Left: CT. Right: PSMA PET, same axial level, [18F]PSMA-1007 tracer. Slice position z = -654 mm.
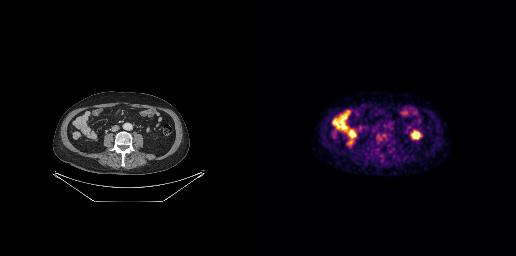
This slice has no annotated PSMA-avid lesion.